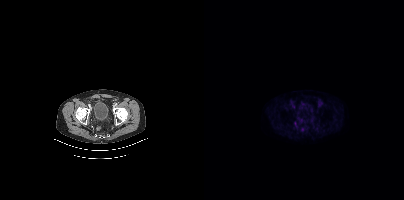
modality: PSMA PET/CT | tracer: [18F]PSMA-1007 | view: axial | PET matrix: 200×200
No tumor lesions annotated on this slice.